modality: PSMA PET/CT | tracer: 18F-PSMA | view: axial
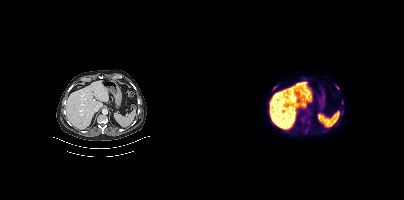
Coordinates are pixels of the whole 404×200 image, on the PET (right) panel. (showing 2 of 3 foci) PSMA-avid tumor lesion bounding box (x0,y0,x1,y1): [336,85,339,89]. Small PSMA-avid focus (2 to 4 PET voxels across) near (center x, center y): (274, 87).